modality: PSMA PET/CT | tracer: [18F]PSMA-1007 | view: axial
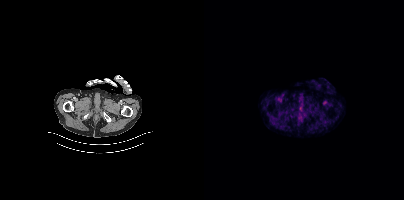
This slice has no annotated PSMA-avid lesion.